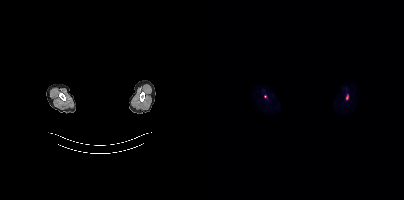
{"modality":"PSMA PET/CT","view":"axial","tracer":"[18F]PSMA-1007","image_size":[404,200],"boxes_on":"pet_panel","coord_format":"x0,y0,x1,y1","lesion_bboxes":[[346,95,348,99]],"small_foci_centers":[[265,96]],"de-identification":"facial region redacted"}